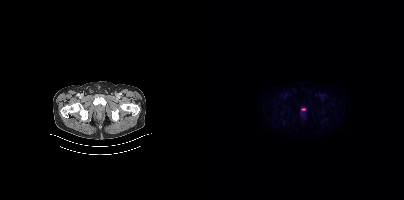
Paired axial CT (left) and PSMA PET (right), 18F-PSMA tracer. Acquired on Siemens Biograph mCT Flow 20. Slice 49 of 389. Coordinates are pixels of the whole 404×200 image, on the PET (right) panel. Small PSMA-avid focus (2 to 4 PET voxels across) near (center x, center y): (300, 113).